Technique: Left: CT. Right: PSMA PET, same axial level, 18F tracer. slice 365 of 397.
Note: De-identified by setting a box covering the face to black before release.
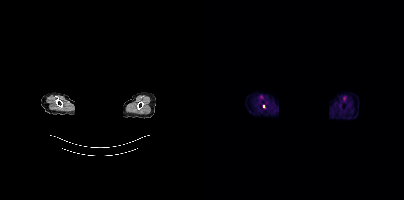
Findings: Coordinates are pixels of the whole 404×200 image, on the PET (right) panel. Small PSMA-avid focus (2 to 4 PET voxels across) near (center x, center y): (263, 106).